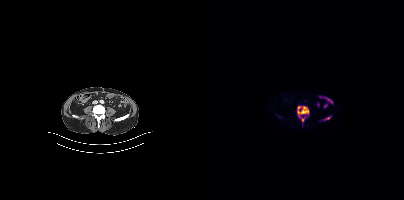
Two-panel axial: CT | PSMA PET, 18F-PSMA tracer. Slice position z = -670 mm.
Coordinates are pixels of the whole 404×200 image, on the PET (right) panel. PSMA-avid tumor lesion bounding boxes:
| # | x0 | y0 | x1 | y1 |
|---|---|---|---|---|
| 1 | 297 | 106 | 309 | 121 |
Small PSMA-avid focus (2 to 4 PET voxels across) near (center x, center y): (328, 118).